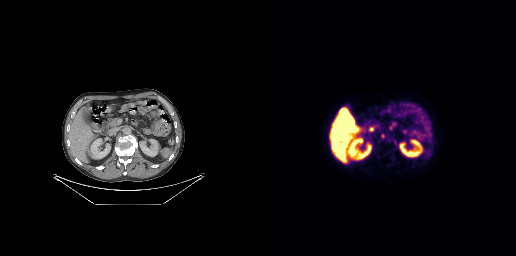
- Two-panel axial: CT | PSMA PET, [18F]PSMA-1007 tracer
- acquired on GE Discovery 690
- slice 136 of 263
Findings: Coordinates are pixels of the whole 516×256 image, on the PET (right) panel. Small PSMA-avid focus (2 to 4 PET voxels across) near (center x, center y): (382, 135).